Left: CT. Right: PSMA PET, same axial level, 18F-PSMA tracer. Slice position z = -986 mm. PET matrix 200×200, 4.1 mm in-plane voxel size.
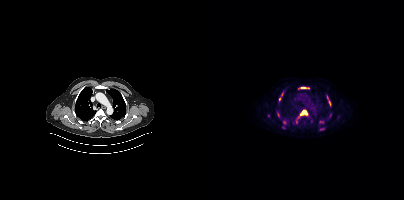
Coordinates are pixels of the whole 404×200 image, on the PET (right) panel. PSMA-avid tumor lesion bounding boxes (partial; 3 more foci not listed):
| # | x0 | y0 | x1 | y1 |
|---|---|---|---|---|
| 1 | 300 | 110 | 307 | 115 |
| 2 | 301 | 87 | 305 | 88 |
| 3 | 279 | 95 | 282 | 100 |
| 4 | 329 | 101 | 330 | 105 |
Small PSMA-avid foci (2 to 4 PET voxels across) near (center x, center y): (322, 129); (327, 97); (298, 116); (319, 121).